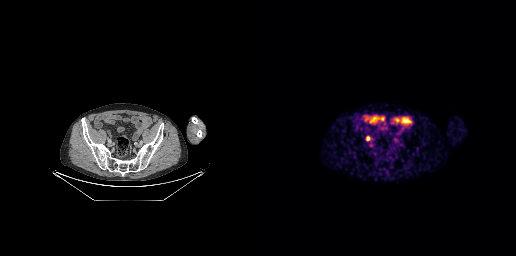
Findings: Coordinates are pixels of the whole 516×256 image, on the PET (right) panel. PSMA-avid tumor lesion bounding box (x0, y0)-(x1, y1): (367, 136)-(369, 140).
- Left: CT. Right: PSMA PET, same axial level, 68Ga-PSMA tracer
- PET matrix 256×256, 2.7 mm in-plane voxel size